Two-panel axial: CT | PSMA PET, 18F-PSMA tracer.
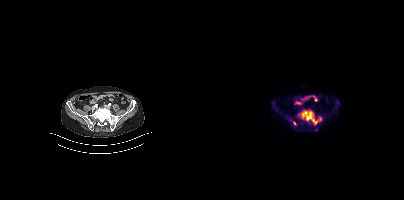
Coordinates are pixels of the whole 404×200 image, on the PET (right) panel. PSMA-avid tumor lesion bounding boxes:
| # | x0 | y0 | x1 | y1 |
|---|---|---|---|---|
| 1 | 299 | 110 | 321 | 125 |
| 2 | 335 | 102 | 339 | 106 |
Small PSMA-avid foci (2 to 4 PET voxels across) near (center x, center y): (294, 122); (297, 117); (316, 129).